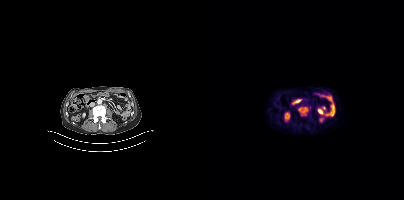
{"modality":"PSMA PET/CT","view":"axial","tracer":"18F","image_size":[404,200],"boxes_on":"pet_panel","coord_format":"x0,y0,x1,y1","lesion_bboxes":[[298,107,307,115]]}